Two-panel axial: CT | PSMA PET, 18F-PSMA tracer. Acquired on GE Discovery 690. Slice position z = -243 mm.
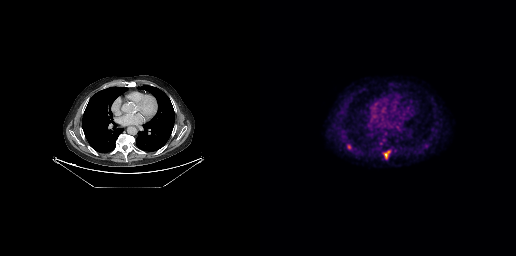
Coordinates are pixels of the whole 516×256 image, on the PET (right) panel. PSMA-avid tumor lesion bounding boxes:
| # | x0 | y0 | x1 | y1 |
|---|---|---|---|---|
| 1 | 384 | 151 | 389 | 158 |
Small PSMA-avid focus (2 to 4 PET voxels across) near (center x, center y): (349, 147).